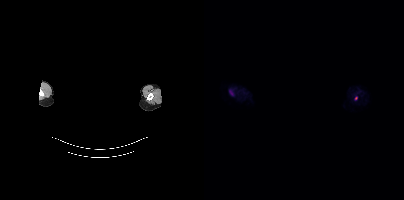
Coordinates are pixels of the whole 404×200 image, on the PET (right) panel. Small PSMA-avid focus (2 to 4 PET voxels across) near (center x, center y): (356, 98).
De-identified by setting a box covering the face to black before release.